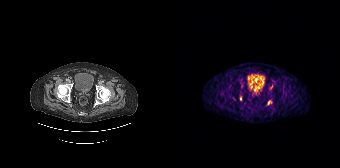
Coordinates are pixels of the whole 340×168 image, on the PET (right) panel. PSMA-avid tumor lesion bounding boxes (partial; 1 more focus not listed):
| # | x0 | y0 | x1 | y1 |
|---|---|---|---|---|
| 1 | 268 | 100 | 272 | 103 |
Small PSMA-avid foci (2 to 4 PET voxels across) near (center x, center y): (240, 98); (233, 98).
Paired axial CT (left) and PSMA PET (right), 68Ga tracer. PET matrix 168×168, 4.1 mm in-plane voxel size.